Two-panel axial: CT | PSMA PET, 18F tracer.
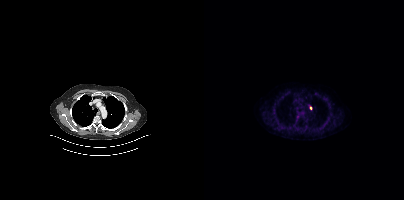
Coordinates are pixels of the whole 404×200 image, on the PET (right) panel. Small PSMA-avid focus (2 to 4 PET voxels across) near (center x, center y): (311, 107).